Left: CT. Right: PSMA PET, same axial level, 18F-PSMA tracer. Acquired on Siemens Biograph mCT Flow 20. Slice 326 of 411. PET matrix 200×200, 4.1 mm in-plane voxel size.
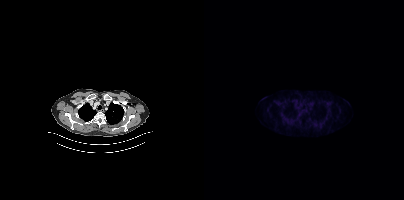
Negative for PSMA-avid disease on this slice.